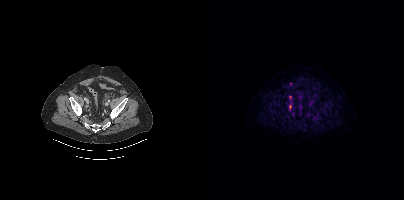
Coordinates are pixels of the whole 404×200 image, on the PET (right) panel. PSMA-avid tumor lesion bounding box (x0, y0)-(x1, y1): (289, 105)-(291, 110). Left: CT. Right: PSMA PET, same axial level, [18F]PSMA-1007 tracer. Acquired on Siemens Biograph mCT Flow 20. Slice 108 of 435.